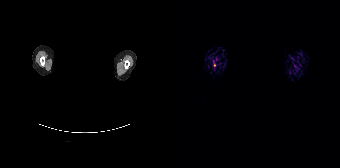
{"modality":"PSMA PET/CT","view":"axial","tracer":"[68Ga]Ga-PSMA-11","image_size":[340,168],"boxes_on":"pet_panel","coord_format":"x0,y0,x1,y1","partial":true,"lesion_bboxes":[],"deidentification":"head region blanked (face removed)"}